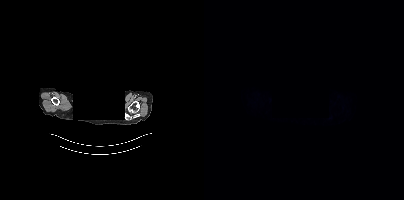
No PSMA-avid tumor lesions on this slice. Two-panel axial: CT | PSMA PET, 18F tracer. Slice position z = -438 mm. De-identified by setting a box covering the face to black before release.